- Left: CT. Right: PSMA PET, same axial level, 68Ga-PSMA tracer
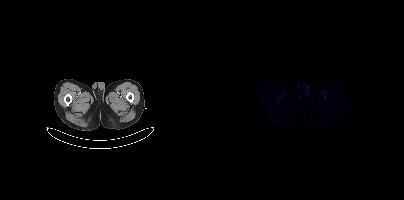
Findings: Negative for PSMA-avid disease on this slice.